Left: CT. Right: PSMA PET, same axial level, 18F tracer.
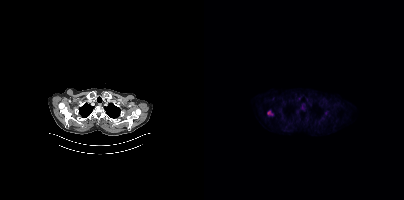
Coordinates are pixels of the whole 404×200 image, on the PET (right) panel. PSMA-avid tumor lesion bounding boxes:
| # | x0 | y0 | x1 | y1 |
|---|---|---|---|---|
| 1 | 267 | 111 | 272 | 115 |